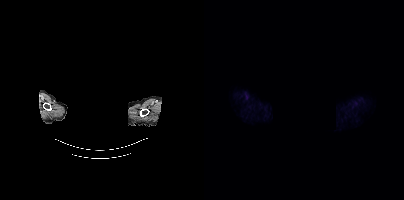
This slice has no annotated PSMA-avid lesion.
modality: PSMA PET/CT | tracer: [18F]PSMA-1007 | view: axial | PET matrix: 200×200 | redaction: head region blanked (face removed)